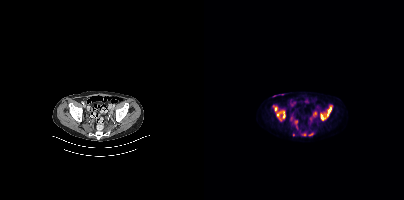
{"modality":"PSMA PET/CT","view":"axial","tracer":"[18F]PSMA-1007","image_size":[404,200],"boxes_on":"pet_panel","coord_format":"x0,y0,x1,y1","partial":true,"lesion_bboxes":[[273,105,285,121],[320,106,331,120]]}